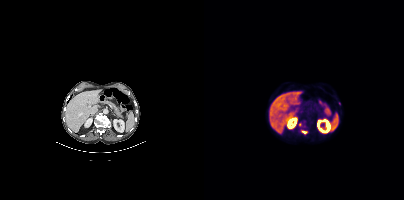
Findings: Coordinates are pixels of the whole 404×200 image, on the PET (right) panel. PSMA-avid tumor lesion bounding box (x1, y1, x2, y2): x1=301 y1=130 x2=307 y2=133. Small PSMA-avid foci (2 to 4 PET voxels across) near (center x, center y): (339, 103) / (299, 124).
- Two-panel axial: CT | PSMA PET, [18F]PSMA-1007 tracer
- acquired on Siemens Biograph mCT Flow 20
- slice 209 of 435
- PET matrix 200×200, 4.1 mm in-plane voxel size